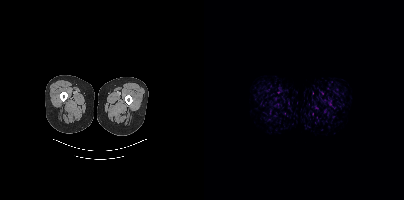
Findings: Negative for PSMA-avid disease on this slice.
Technique: Paired axial CT (left) and PSMA PET (right), [18F]PSMA-1007 tracer. PET matrix 200×200, 4.1 mm in-plane voxel size.